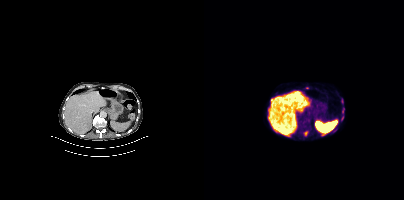
Coordinates are pixels of the whole 404×200 image, on the PET (right) panel. (showing 2 of 4 foci) Small PSMA-avid foci (2 to 4 PET voxels across) near (center x, center y): (306, 133) / (343, 110). Paired axial CT (left) and PSMA PET (right), [18F]PSMA-1007 tracer. Slice position z = -524 mm. PET matrix 200×200, 4.1 mm in-plane voxel size.